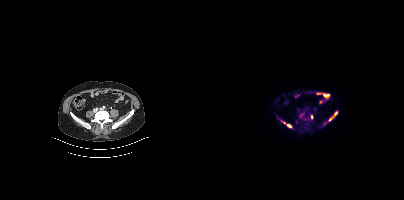
Coordinates are pixels of the whole 404×200 image, on the PET (right) panel. PSMA-avid tumor lesion bounding boxes (x0,y0,x1,y1): [329,111,337,121]; [287,124,291,127]. Small PSMA-avid foci (2 to 4 PET voxels across) near (center x, center y): (311, 117); (284, 122).